modality: PSMA PET/CT | tracer: 18F | view: axial | PET matrix: 200×200
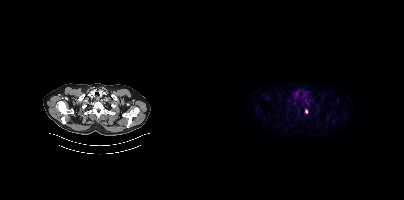
Coordinates are pixels of the whole 404×200 image, on the PET (right) panel. Small PSMA-avid focus (2 to 4 PET voxels across) near (center x, center y): (306, 111).